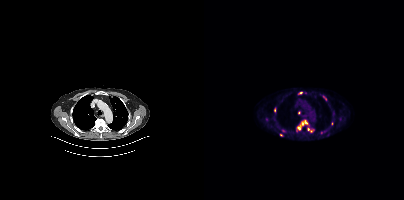
{"image_size":[404,200],"boxes_on":"pet_panel","coord_format":"x0,y0,x1,y1","partial":true,"lesion_bboxes":[[298,120,308,129],[323,96,326,100]],"small_foci_centers":[[281,135],[274,109],[301,92],[308,128],[298,112]],"modality":"PSMA PET/CT","view":"axial","tracer":"18F-PSMA"}